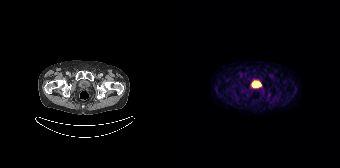
{"image_size":[340,168],"boxes_on":"pet_panel","coord_format":"x0,y0,x1,y1","psma_avid_lesions":false,"modality":"PSMA PET/CT","view":"axial","tracer":"68Ga-PSMA"}